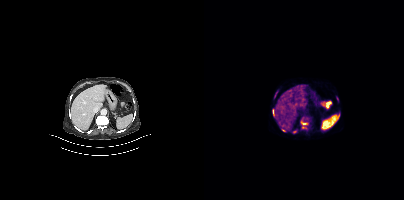
{"image_size":[404,200],"boxes_on":"pet_panel","coord_format":"x0,y0,x1,y1","lesion_bboxes":[[301,121,307,130],[272,109,274,114],[292,130,296,133]],"small_foci_centers":[[283,130],[276,92]],"modality":"PSMA PET/CT","view":"axial","tracer":"68Ga"}